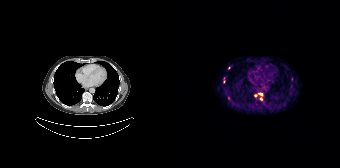
Two-panel axial: CT | PSMA PET, 68Ga-PSMA tracer.
Coordinates are pixels of the whole 340×168 image, on the PET (right) panel. PSMA-avid tumor lesion bounding boxes (partial; 2 more foci not listed):
| # | x0 | y0 | x1 | y1 |
|---|---|---|---|---|
| 1 | 258 | 93 | 262 | 95 |
Small PSMA-avid foci (2 to 4 PET voxels across) near (center x, center y): (291, 79); (261, 98); (255, 95).